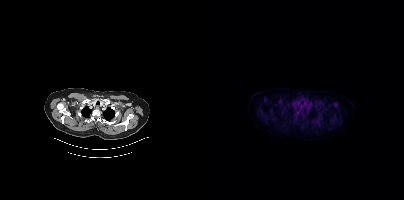
Technique: Left: CT. Right: PSMA PET, same axial level, [18F]PSMA-1007 tracer. acquired on Siemens Biograph mCT Flow 20.
Findings: Coordinates are pixels of the whole 404×200 image, on the PET (right) panel. Small PSMA-avid focus (2 to 4 PET voxels across) near (center x, center y): (297, 112).